modality: PSMA PET/CT | tracer: 68Ga-PSMA | view: axial
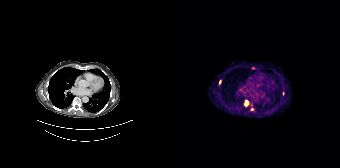
Coordinates are pixels of the whole 340×168 image, on the PET (right) panel. (showing 2 of 4 foci) PSMA-avid tumor lesion bounding box (x0, y0)-(x1, y1): (245, 101)-(247, 105). Small PSMA-avid focus (2 to 4 PET voxels across) near (center x, center y): (219, 81).